- Two-panel axial: CT | PSMA PET, 18F tracer
- slice position z = -396 mm
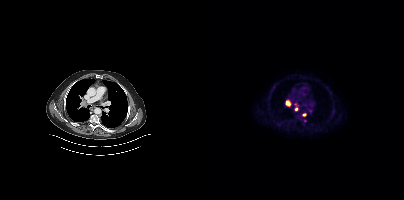
Findings: Coordinates are pixels of the whole 404×200 image, on the PET (right) panel. (showing 3 of 4 foci) PSMA-avid tumor lesion bounding boxes (x1, y1, x2, y2): x1=285 y1=100 x2=290 y2=106 | x1=302 y1=113 x2=306 y2=116. Small PSMA-avid focus (2 to 4 PET voxels across) near (center x, center y): (296, 108).